Paired axial CT (left) and PSMA PET (right), 18F-PSMA tracer. Slice 74 of 299.
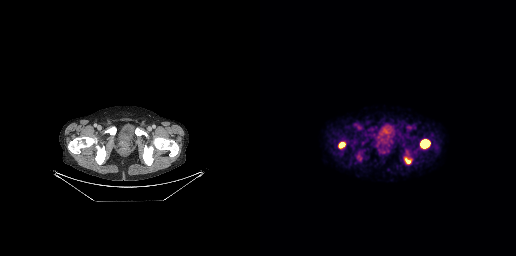
Coordinates are pixels of the whole 516×256 image, on the PET (right) panel. PSMA-avid tumor lesion bounding boxes:
| # | x0 | y0 | x1 | y1 |
|---|---|---|---|---|
| 1 | 420 | 139 | 430 | 148 |
| 2 | 339 | 142 | 345 | 148 |
| 3 | 405 | 158 | 410 | 163 |